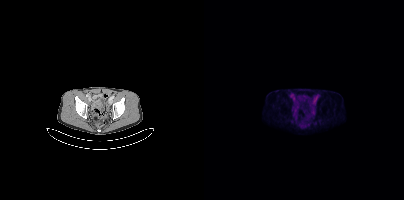
Negative for PSMA-avid disease on this slice.